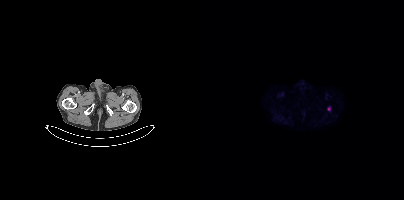
Findings: Coordinates are pixels of the whole 404×200 image, on the PET (right) panel. Small PSMA-avid focus (2 to 4 PET voxels across) near (center x, center y): (328, 108).
Technique: Paired axial CT (left) and PSMA PET (right), [18F]PSMA-1007 tracer. slice position z = -1546 mm. PET matrix 200×200, 4.1 mm in-plane voxel size.